Technique: Paired axial CT (left) and PSMA PET (right), 18F-PSMA tracer. acquired on Siemens Biograph mCT Flow 20.
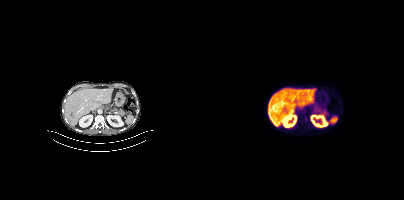
Findings: This slice has no annotated PSMA-avid lesion.